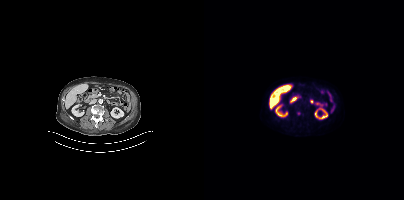
- Left: CT. Right: PSMA PET, same axial level, 18F tracer
- acquired on Siemens Biograph mCT Flow 20
- PET matrix 200×200, 4.1 mm in-plane voxel size
Findings: Coordinates are pixels of the whole 404×200 image, on the PET (right) panel. Small PSMA-avid focus (2 to 4 PET voxels across) near (center x, center y): (298, 113).